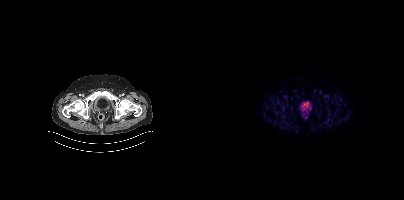
modality: PSMA PET/CT | tracer: 18F-PSMA | view: axial
Negative for PSMA-avid disease on this slice.